Two-panel axial: CT | PSMA PET, [68Ga]Ga-PSMA-11 tracer. Slice 84 of 409.
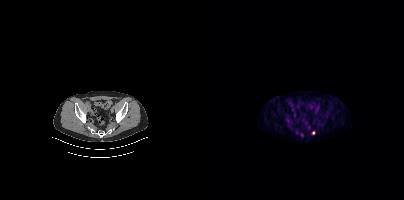
Coordinates are pixels of the whole 404×200 image, on the PET (right) panel. Small PSMA-avid focus (2 to 4 PET voxels across) near (center x, center y): (313, 133).